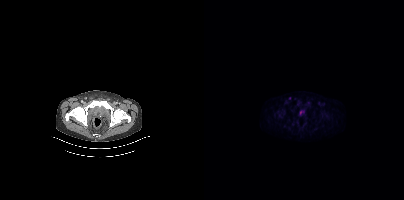
{"image_size":[404,200],"boxes_on":"pet_panel","coord_format":"x0,y0,x1,y1","partial":true,"lesion_bboxes":[],"small_foci_centers":[[300,112]],"modality":"PSMA PET/CT","view":"axial","tracer":"18F-PSMA"}